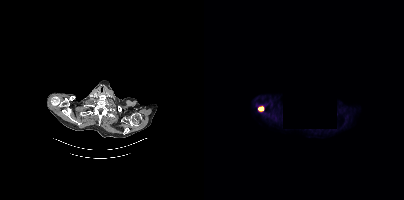
Technique: Two-panel axial: CT | PSMA PET, [18F]PSMA-1007 tracer. PET matrix 200×200, 4.1 mm in-plane voxel size.
Note: A rectangular region was set to black for de-identification.
Findings: Coordinates are pixels of the whole 404×200 image, on the PET (right) panel. PSMA-avid tumor lesion bounding box (x0, y0)-(x1, y1): (258, 106)-(263, 111).